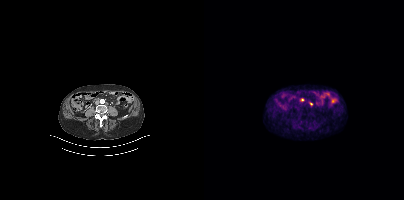
Two-panel axial: CT | PSMA PET, 68Ga-PSMA tracer. PET matrix 200×200, 4.1 mm in-plane voxel size. Coordinates are pixels of the whole 404×200 image, on the PET (right) panel. Small PSMA-avid focus (2 to 4 PET voxels across) near (center x, center y): (302, 99).